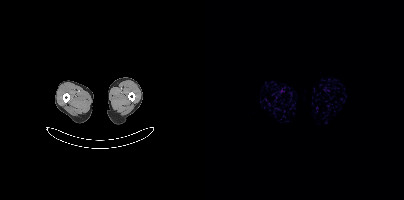
{"image_size":[404,200],"boxes_on":"pet_panel","coord_format":"x0,y0,x1,y1","psma_avid_lesions":false,"modality":"PSMA PET/CT","view":"axial","tracer":"68Ga-PSMA"}